Left: CT. Right: PSMA PET, same axial level, [18F]PSMA-1007 tracer.
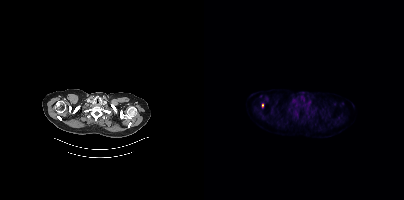
Coordinates are pixels of the whole 404×200 image, on the PET (right) panel. Small PSMA-avid focus (2 to 4 PET voxels across) near (center x, center y): (262, 105).